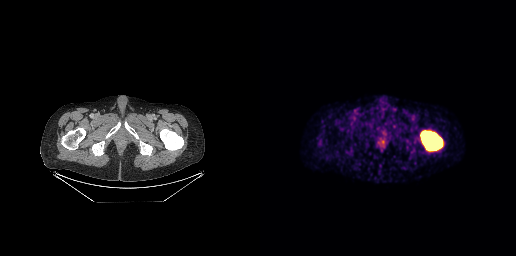
Technique: Paired axial CT (left) and PSMA PET (right), 68Ga-PSMA tracer. slice position z = -964 mm.
Findings: Coordinates are pixels of the whole 516×256 image, on the PET (right) panel. PSMA-avid tumor lesion bounding box (x0,y0,x1,y1): [420,130,442,150].